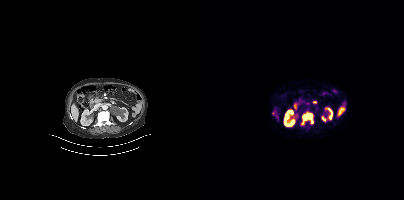
Coordinates are pixels of the whole 404×200 image, on the PET (right) panel. PSMA-avid tumor lesion bounding box (x0, y0)-(x1, y1): (301, 112)-(313, 125). Small PSMA-avid foci (2 to 4 PET voxels across) near (center x, center y): (273, 112) / (307, 103).